Technique: Paired axial CT (left) and PSMA PET (right), [18F]PSMA-1007 tracer. PET matrix 200×200, 4.1 mm in-plane voxel size.
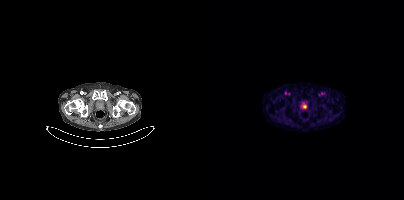
Findings: Coordinates are pixels of the whole 404×200 image, on the PET (right) panel. Small PSMA-avid focus (2 to 4 PET voxels across) near (center x, center y): (304, 106).